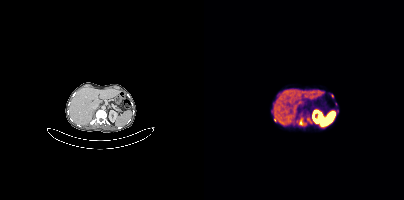
Coordinates are pixels of the whole 404×200 image, on the PET (right) panel. (showing 3 of 5 foci) PSMA-avid tumor lesion bounding boxes (x0,y0,x1,y1): [299,118,306,125] [307,118,311,122]. Small PSMA-avid focus (2 to 4 PET voxels across) near (center x, center y): (332, 95).
modality: PSMA PET/CT | tracer: 68Ga-PSMA | view: axial